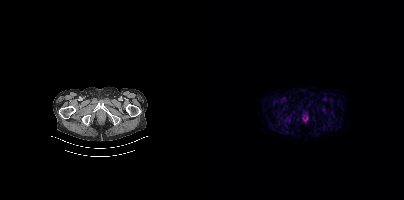
{"modality":"PSMA PET/CT","view":"axial","tracer":"[18F]PSMA-1007","image_size":[404,200],"boxes_on":"pet_panel","coord_format":"x0,y0,x1,y1","psma_avid_lesions":false}